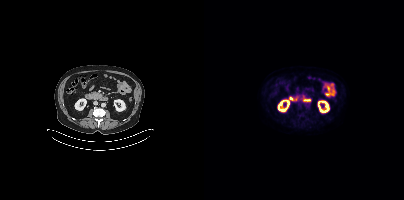
modality: PSMA PET/CT | tracer: [18F]PSMA-1007 | view: axial | PET matrix: 200×200
No PSMA-avid tumor lesions on this slice.